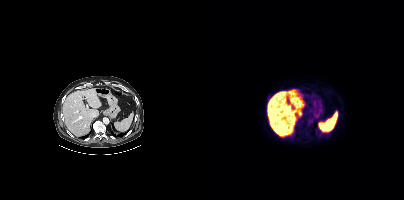
Only PSMA-avid lesion pieces thinner than 2 PET voxels on this slice (not listed).